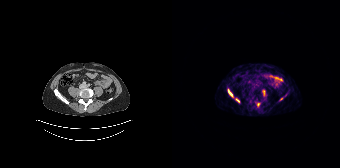
Coordinates are pixels of the whole 340×168 image, on the PET (right) panel. (showing 2 of 3 foci) PSMA-avid tumor lesion bounding boxes (x0,y0,x1,y1): [227,88,233,97] [235,98,239,102].